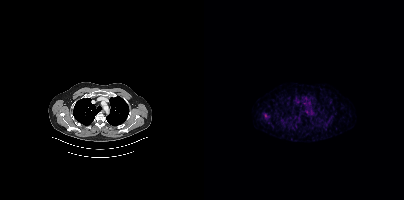
Coordinates are pixels of the whole 404×200 image, on the PET (right) panel. Small PSMA-avid focus (2 to 4 PET voxels across) near (center x, center y): (265, 115).